- the head region is masked for de-identification
- Two-panel axial: CT | PSMA PET, 18F-PSMA tracer
- slice 335 of 387
- PET matrix 200×200, 4.1 mm in-plane voxel size
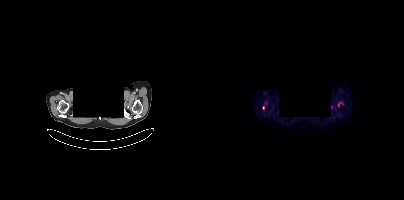
Findings: Coordinates are pixels of the whole 404×200 image, on the PET (right) panel. (showing 2 of 4 foci) Small PSMA-avid foci (2 to 4 PET voxels across) near (center x, center y): (263, 107) / (339, 102).